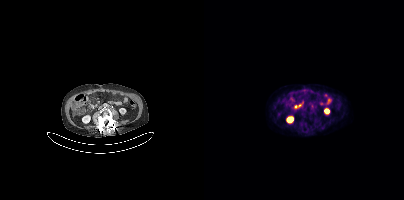
- Left: CT. Right: PSMA PET, same axial level, [18F]PSMA-1007 tracer
- acquired on Siemens Biograph mCT Flow 20
Findings: Coordinates are pixels of the whole 404×200 image, on the PET (right) panel. PSMA-avid tumor lesion bounding box (x0,y0,x1,y1): [310,104,313,110]. Small PSMA-avid focus (2 to 4 PET voxels across) near (center x, center y): (315, 106).